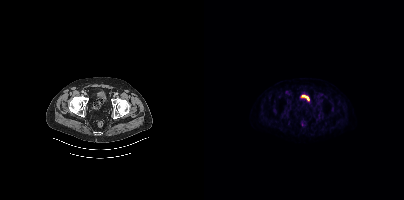
Coordinates are pixels of the whole 404×200 image, on the PET (right) panel. (showing 4 of 5 foci) PSMA-avid tumor lesion bounding boxes (x1, y1, x2, y2): x1=286 y1=105 x2=290 y2=110 | x1=318 y1=113 x2=320 y2=117. Small PSMA-avid foci (2 to 4 PET voxels across) near (center x, center y): (318, 102) | (322, 116).